Technique: Paired axial CT (left) and PSMA PET (right), [18F]PSMA-1007 tracer. acquired on GE Discovery 690. slice position z = -181 mm.
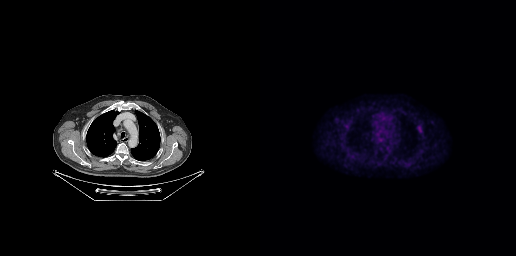
Findings: Coordinates are pixels of the whole 516×256 image, on the PET (right) panel. PSMA-avid tumor lesion bounding box (x1, y1, x2, y2): x1=418 y1=126 x2=421 y2=132.